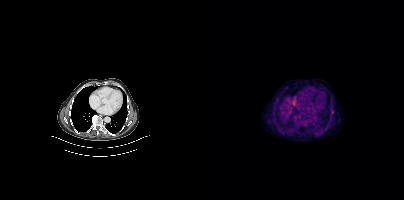
{"modality":"PSMA PET/CT","view":"axial","tracer":"[18F]PSMA-1007","image_size":[404,200],"boxes_on":"pet_panel","coord_format":"x0,y0,x1,y1","lesion_bboxes":[],"small_foci_centers":[[332,111]]}